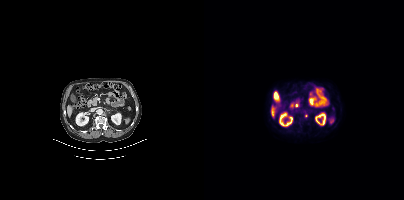
Coordinates are pixels of the whole 404×200 image, on the PET (right) panel. Small PSMA-avid focus (2 to 4 PET voxels across) near (center x, center y): (306, 116).